modality: PSMA PET/CT | tracer: 68Ga-PSMA | view: axial
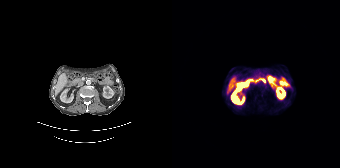
This slice has no annotated PSMA-avid lesion.